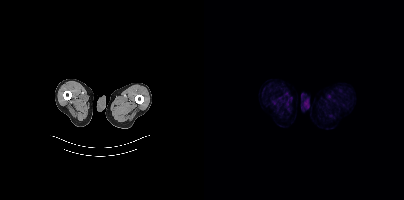
{"modality":"PSMA PET/CT","view":"axial","tracer":"18F-PSMA","image_size":[404,200],"boxes_on":"pet_panel","coord_format":"x0,y0,x1,y1","psma_avid_lesions":false}